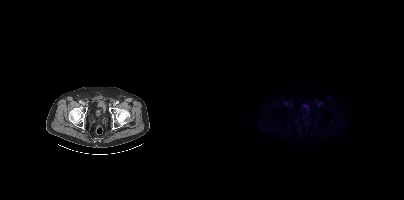
{"image_size":[404,200],"boxes_on":"pet_panel","coord_format":"x0,y0,x1,y1","psma_avid_lesions":false,"modality":"PSMA PET/CT","view":"axial","tracer":"18F"}